Left: CT. Right: PSMA PET, same axial level, [18F]PSMA-1007 tracer.
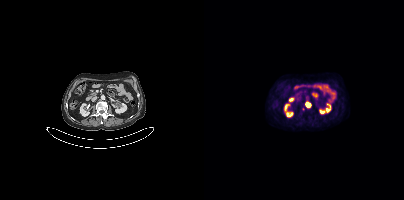
Coordinates are pixels of the whole 404×200 image, on the PET (right) panel. (showing 1 of 2 foci) PSMA-avid tumor lesion bounding box (x0, y0)-(x1, y1): (306, 102)-(310, 107).